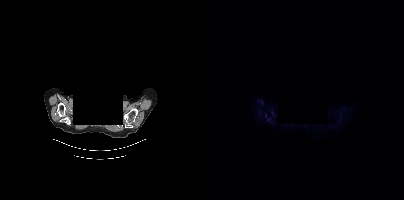
A rectangular block over the head has been blanked out for de-identification. Left: CT. Right: PSMA PET, same axial level, [18F]PSMA-1007 tracer. Acquired on Siemens Biograph mCT Flow 20. Slice position z = -408 mm. Coordinates are pixels of the whole 404×200 image, on the PET (right) panel. Small PSMA-avid foci (2 to 4 PET voxels across) near (center x, center y): (271, 122) | (265, 115).